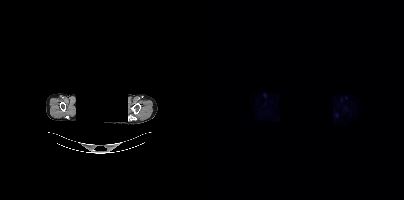
The head region is masked for de-identification. Two-panel axial: CT | PSMA PET, [18F]PSMA-1007 tracer. Slice position z = -810 mm. PET matrix 200×200, 4.1 mm in-plane voxel size. Negative for PSMA-avid disease on this slice.